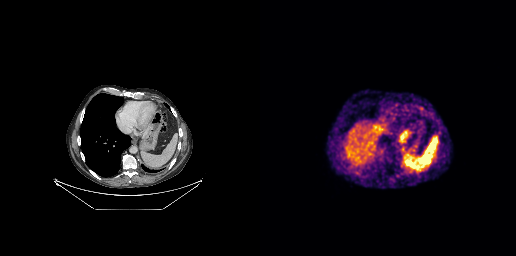
Two-panel axial: CT | PSMA PET, 68Ga-PSMA tracer. Acquired on GE Discovery 690. Slice position z = -467 mm. PET matrix 256×256, 2.7 mm in-plane voxel size. This slice has no annotated PSMA-avid lesion.